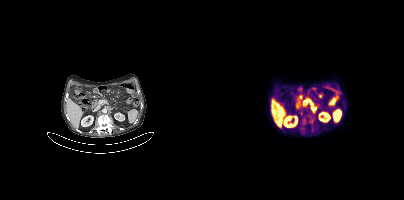
Coordinates are pixels of the whole 404×200 image, on the PET (right) panel. (showing 6 of 7 foci) PSMA-avid tumor lesion bounding boxes (x0,y0,x1,y1): [304,119,311,124] [297,95,302,99] [303,101,307,104]. Small PSMA-avid foci (2 to 4 PET voxels across) near (center x, center y): (320, 95) (301, 113) (303, 109).